Technique: Paired axial CT (left) and PSMA PET (right), 18F tracer. PET matrix 200×200, 4.1 mm in-plane voxel size.
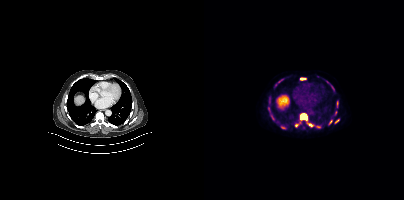
Findings: Coordinates are pixels of the whole 404×200 image, on the PET (right) panel. (showing 14 of 16 foci) PSMA-avid tumor lesion bounding boxes (x0, y0)-(x1, y1): (300, 114)-(307, 119); (316, 125)-(320, 128); (300, 78)-(305, 79). Small PSMA-avid foci (2 to 4 PET voxels across) near (center x, center y): (296, 125); (337, 102); (282, 126); (268, 108); (336, 121); (330, 121); (310, 124); (275, 85); (332, 87); (285, 127); (281, 79).